deidentification: head region blanked (face removed) | modality: PSMA PET/CT | tracer: [18F]PSMA-1007 | view: axial
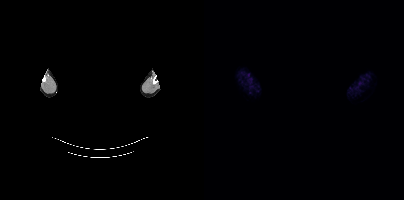
This slice has no annotated PSMA-avid lesion.